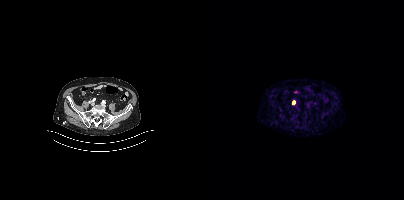
Paired axial CT (left) and PSMA PET (right), 68Ga tracer. Acquired on Siemens Biograph mCT Flow 20. PET matrix 200×200, 4.1 mm in-plane voxel size. Coordinates are pixels of the whole 404×200 image, on the PET (right) panel. Small PSMA-avid focus (2 to 4 PET voxels across) near (center x, center y): (293, 102).